Paired axial CT (left) and PSMA PET (right), 68Ga tracer. Acquired on Siemens Biograph mCT Flow 20. Slice 196 of 411.
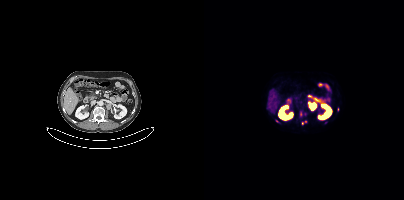
Coordinates are pixels of the whole 404×200 image, on the PET (right) panel. PSMA-avid tumor lesion bounding boxes (partial; 4 more foci not listed):
| # | x0 | y0 | x1 | y1 |
|---|---|---|---|---|
| 1 | 275 | 120 | 279 | 122 |
Small PSMA-avid foci (2 to 4 PET voxels across) near (center x, center y): (301, 113); (325, 122).